modality: PSMA PET/CT | tracer: 18F-PSMA | view: axial
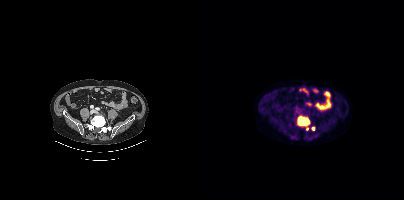
Coordinates are pixels of the whole 404×200 image, on the PET (right) panel. PSMA-avid tumor lesion bounding box (x0, y0)-(x1, y1): (297, 116)-(309, 125). Small PSMA-avid foci (2 to 4 PET voxels across) near (center x, center y): (313, 128) | (307, 129).